Two-panel axial: CT | PSMA PET, 68Ga-PSMA tracer. Acquired on Siemens Biograph 64-4R TruePoint. PET matrix 168×168, 4.1 mm in-plane voxel size.
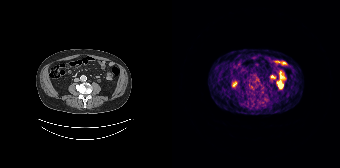
This slice has no annotated PSMA-avid lesion.